Technique: Two-panel axial: CT | PSMA PET, 68Ga tracer. slice position z = -1377 mm. PET matrix 200×200, 4.1 mm in-plane voxel size.
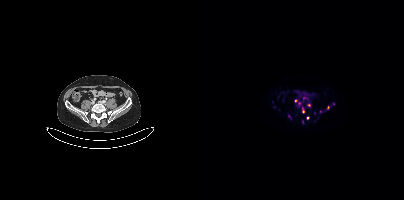
Findings: Coordinates are pixels of the whole 404×200 image, on the PET (right) panel. (showing 8 of 10 foci) PSMA-avid tumor lesion bounding box (x0, y0)-(x1, y1): (302, 108)-(304, 112). Small PSMA-avid foci (2 to 4 PET voxels across) near (center x, center y): (303, 121); (289, 116); (309, 105); (304, 97); (295, 100); (320, 111); (307, 117).